Left: CT. Right: PSMA PET, same axial level, [68Ga]Ga-PSMA-11 tracer. Acquired on Siemens Biograph 64-4R TruePoint. Slice 167 of 195.
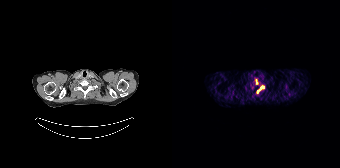
Coordinates are pixels of the whole 340×168 image, on the PET (right) panel. PSMA-avid tumor lesion bounding boxes:
| # | x0 | y0 | x1 | y1 |
|---|---|---|---|---|
| 1 | 257 | 85 | 264 | 93 |
| 2 | 256 | 79 | 257 | 84 |